modality: PSMA PET/CT | tracer: 18F | view: axial
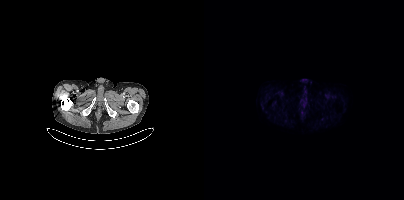
Negative for PSMA-avid disease on this slice.